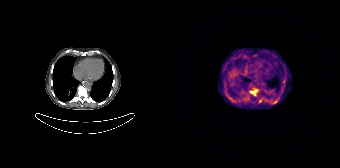
- Two-panel axial: CT | PSMA PET, 68Ga tracer
Findings: Coordinates are pixels of the whole 340×168 image, on the PET (right) panel. PSMA-avid tumor lesion bounding boxes (x1, y1, x2, y2): x1=250 y1=89 x2=257 y2=95 | x1=273 y1=100 x2=277 y2=103. Small PSMA-avid foci (2 to 4 PET voxels across) near (center x, center y): (244, 99) | (259, 100).